modality: PSMA PET/CT | tracer: 68Ga | view: axial | PET matrix: 256×256
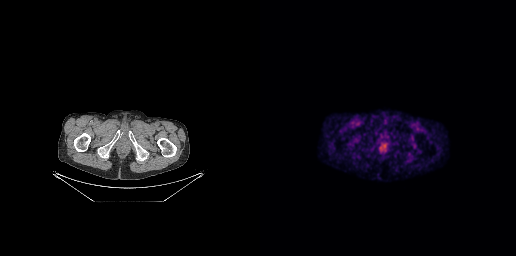
No tumor lesions annotated on this slice.